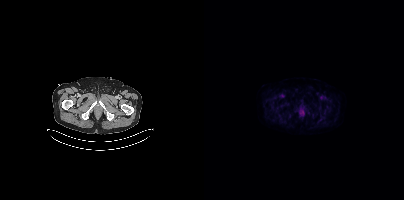
Two-panel axial: CT | PSMA PET, [18F]PSMA-1007 tracer. Acquired on Siemens Biograph mCT Flow 20. Slice position z = -1478 mm. PET matrix 200×200, 4.1 mm in-plane voxel size. No PSMA-avid tumor lesions on this slice.